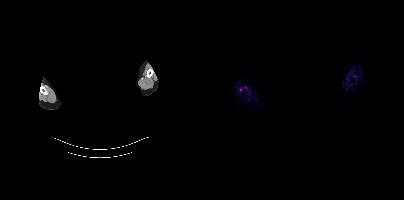
This slice has no annotated PSMA-avid lesion.
A rectangular block over the head has been blanked out for de-identification.